Technique: Left: CT. Right: PSMA PET, same axial level, 18F-PSMA tracer. acquired on GE Discovery 690. slice 127 of 263.
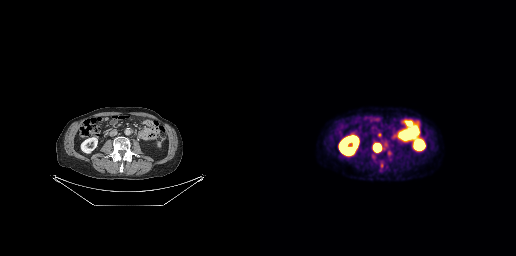
Findings: Coordinates are pixels of the whole 516×256 image, on the PET (right) panel. PSMA-avid tumor lesion bounding boxes (x0,y0,x1,y1): [372,139,388,152] [371,154,376,160] [378,133,381,137]. Small PSMA-avid focus (2 to 4 PET voxels across) near (center x, center y): (381, 165).